Technique: Paired axial CT (left) and PSMA PET (right), 18F-PSMA tracer. acquired on Siemens Biograph mCT Flow 20. slice 323 of 466.
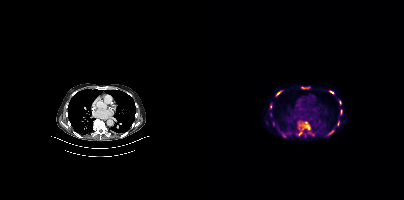
Findings: Coordinates are pixels of the whole 404×200 image, on the PET (right) panel. (showing 9 of 10 foci) PSMA-avid tumor lesion bounding boxes (x0,y0,x1,y1): [298,122,310,135]; [301,86,310,89]; [276,90,282,96]; [329,90,334,94]; [340,109,342,114]; [337,121,339,125]; [339,100,341,104]; [329,130,333,134]. Small PSMA-avid focus (2 to 4 PET voxels across) near (center x, center y): (270, 106).